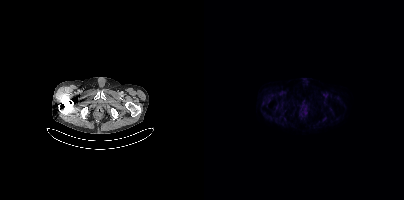
Negative for PSMA-avid disease on this slice.